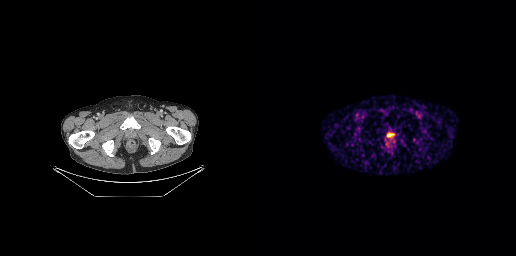
Left: CT. Right: PSMA PET, same axial level, 68Ga tracer. Acquired on GE Discovery 690. PET matrix 256×256, 2.7 mm in-plane voxel size.
Coordinates are pixels of the whole 516×256 image, on the PET (right) panel. PSMA-avid tumor lesion bounding boxes:
| # | x0 | y0 | x1 | y1 |
|---|---|---|---|---|
| 1 | 387 | 134 | 392 | 136 |